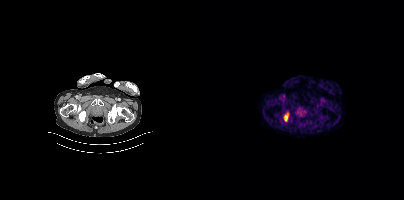
Coordinates are pixels of the whole 404×200 image, on the PET (right) panel. PSMA-avid tumor lesion bounding box (x1, y1, x2, y2): x1=284 y1=113 x2=288 y2=121.
modality: PSMA PET/CT | tracer: [18F]PSMA-1007 | view: axial